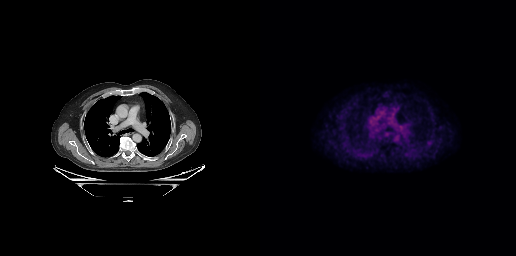
Technique: Two-panel axial: CT | PSMA PET, [18F]PSMA-1007 tracer. slice 203 of 263.
Findings: Negative for PSMA-avid disease on this slice.